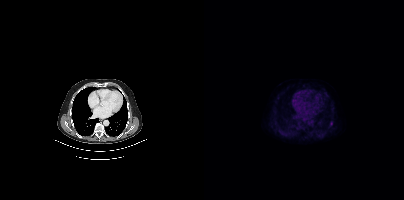
Left: CT. Right: PSMA PET, same axial level, 18F-PSMA tracer. Acquired on Siemens Biograph mCT Flow 20. PET matrix 200×200, 4.1 mm in-plane voxel size.
Coordinates are pixels of the whole 404×200 image, on the PET (right) panel. PSMA-avid tumor lesion bounding boxes:
| # | x0 | y0 | x1 | y1 |
|---|---|---|---|---|
| 1 | 330 | 121 | 332 | 125 |